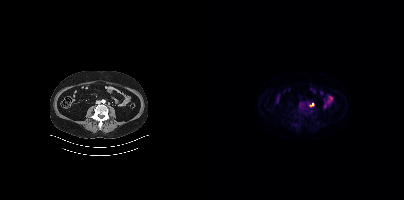
Technique: Two-panel axial: CT | PSMA PET, 18F-PSMA tracer. acquired on Siemens Biograph mCT Flow 20. PET matrix 200×200, 4.1 mm in-plane voxel size.
Findings: Coordinates are pixels of the whole 404×200 image, on the PET (right) panel. PSMA-avid tumor lesion bounding box (x0,y0,x1,y1): [309,103,314,106].